Technique: Left: CT. Right: PSMA PET, same axial level, [18F]PSMA-1007 tracer.
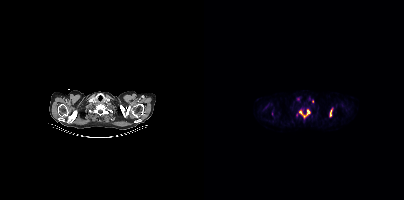
Findings: Coordinates are pixels of the whole 404×200 image, on the PET (right) panel. (showing 4 of 5 foci) PSMA-avid tumor lesion bounding boxes (x1, y1, x2, y2): x1=299 y1=110 x2=309 y2=117; x1=330 y1=109 x2=332 y2=116. Small PSMA-avid foci (2 to 4 PET voxels across) near (center x, center y): (272, 113); (312, 101).